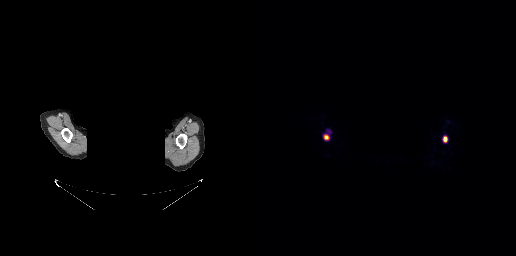
Coordinates are pixels of the whole 516×256 image, on the PET (right) panel. PSMA-avid tumor lesion bounding box (x0, y0)-(x1, y1): (443, 137)-(446, 141). Small PSMA-avid focus (2 to 4 PET voxels across) near (center x, center y): (326, 137).
Face de-identified by blanking a block of the head.